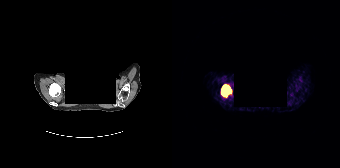
Coordinates are pixels of the whole 340×168 image, on the PET (right) panel. PSMA-avid tumor lesion bounding box (x0,y0,x1,y1): [221,85,231,96].
modality: PSMA PET/CT | tracer: 68Ga-PSMA | view: axial | deidentification: head region blacked out before release